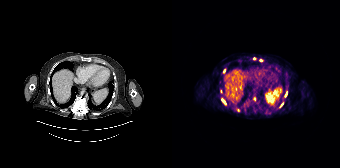
Coordinates are pixels of the whole 340×168 image, on the PET (right) panel. (showing 8 of 10 foci) PSMA-avid tumor lesion bounding box (x1, y1, x2, y2): x1=222 y1=99 x2=225 y2=104. Small PSMA-avid foci (2 to 4 PET voxels across) near (center x, center y): (286, 94) / (281, 104) / (261, 60) / (224, 71) / (254, 58) / (254, 98) / (238, 110).